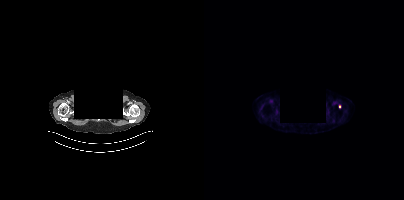
Technique: Two-panel axial: CT | PSMA PET, 18F-PSMA tracer. PET matrix 200×200, 4.1 mm in-plane voxel size.
Note: Facial anatomy redacted by setting a rectangular region of the head to black.
Findings: Coordinates are pixels of the whole 404×200 image, on the PET (right) panel. Small PSMA-avid focus (2 to 4 PET voxels across) near (center x, center y): (339, 106).